Technique: Two-panel axial: CT | PSMA PET, [18F]PSMA-1007 tracer. acquired on GE Discovery 690. slice position z = -837 mm. PET matrix 256×256, 2.7 mm in-plane voxel size.
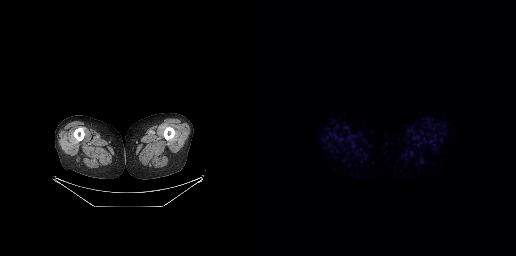
Findings: No PSMA-avid tumor lesions on this slice.